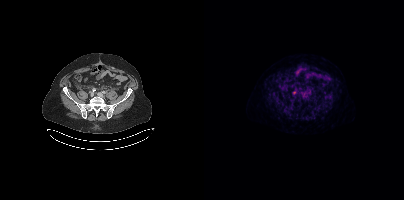
- Paired axial CT (left) and PSMA PET (right), 18F tracer
- PET matrix 200×200, 4.1 mm in-plane voxel size
Findings: Coordinates are pixels of the whole 404×200 image, on the PET (right) panel. PSMA-avid tumor lesion bounding box (x1, y1, x2, y2): x1=303 y1=96 x2=307 y2=100.